- Left: CT. Right: PSMA PET, same axial level, 18F tracer
- acquired on Siemens Biograph mCT Flow 20
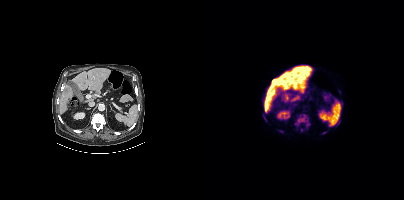
Findings: Coordinates are pixels of the whole 404×200 image, on the PET (right) panel. PSMA-avid tumor lesion bounding boxes (x0, y0)-(x1, y1): (294, 114)-(310, 128); (263, 115)-(267, 121). Small PSMA-avid focus (2 to 4 PET voxels across) near (center x, center y): (301, 130).